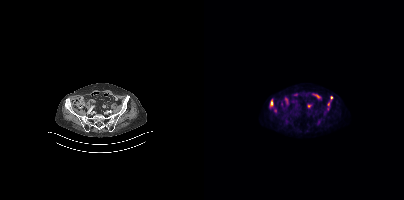
Coordinates are pixels of the whole 404×200 image, on the PET (right) panel. (showing 3 of 4 foci) PSMA-avid tumor lesion bounding boxes (x0,y0,x1,y1): [270,99,273,107]; [327,96,332,106]; [274,106,276,111].